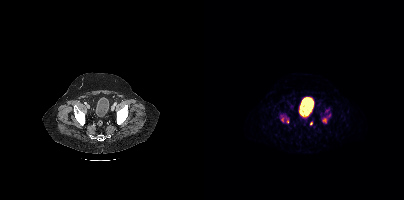
Coordinates are pixels of the whole 404×200 image, on the PET (right) panel. PSMA-avid tumor lesion bounding boxes (x0,y0,x1,y1): [322,113,331,123]; [325,109,329,112]. Small PSMA-avid foci (2 to 4 PET voxels across) near (center x, center y): (311, 123); (282, 119); (287, 121); (305, 116).